A rectangle over the head was blacked out to remove identifiable facial features. Left: CT. Right: PSMA PET, same axial level, 18F-PSMA tracer. Acquired on Siemens Biograph mCT Flow 20.
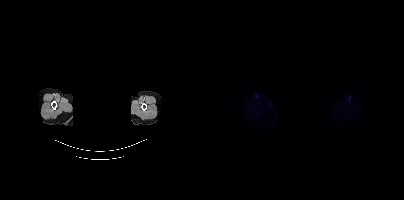
This slice has no annotated PSMA-avid lesion.